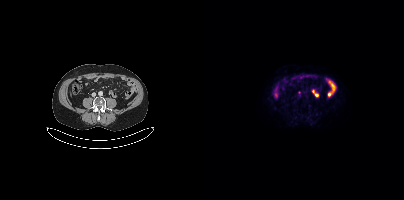
Coordinates are pixels of the whole 404×200 image, on the PET (right) panel. PSMA-avid tumor lesion bounding box (x1, y1, x2, y2): x1=298 y1=91 x2=300 y2=95.
modality: PSMA PET/CT | tracer: [18F]PSMA-1007 | view: axial